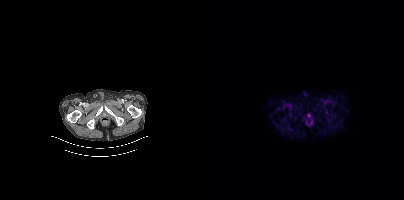
Findings: Only PSMA-avid lesion pieces thinner than 2 PET voxels on this slice (not listed).
- Left: CT. Right: PSMA PET, same axial level, 18F-PSMA tracer
- acquired on Siemens Biograph mCT Flow 20